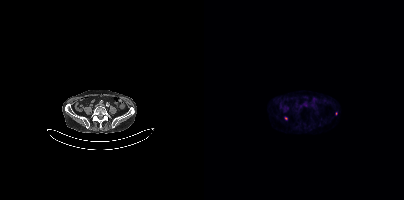
Coordinates are pixels of the whole 404×200 image, on the PET (right) panel. Small PSMA-avid foci (2 to 4 PET voxels across) near (center x, center y): (286, 118); (336, 113). Two-panel axial: CT | PSMA PET, [18F]PSMA-1007 tracer.